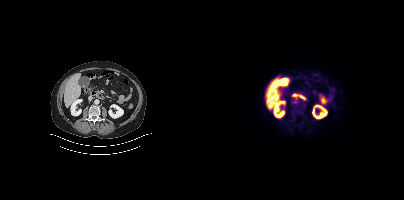
Findings: No tumor lesions annotated on this slice.
Technique: Left: CT. Right: PSMA PET, same axial level, [18F]PSMA-1007 tracer. acquired on Siemens Biograph mCT Flow 20.